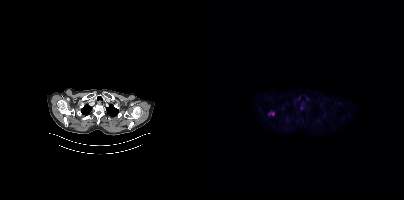
Findings: Coordinates are pixels of the whole 404×200 image, on the PET (right) panel. PSMA-avid tumor lesion bounding box (x0,y0,x1,y1): [269,112,274,115].
Technique: Paired axial CT (left) and PSMA PET (right), 18F tracer. acquired on Siemens Biograph mCT Flow 20. slice 344 of 421. PET matrix 200×200, 4.1 mm in-plane voxel size.